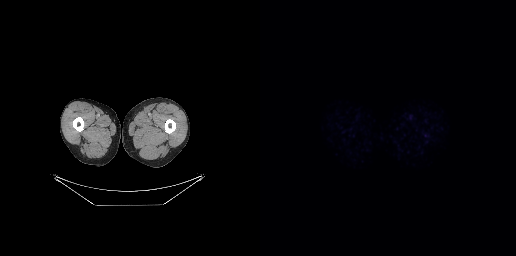
{"modality":"PSMA PET/CT","view":"axial","tracer":"18F","image_size":[516,256],"boxes_on":"pet_panel","coord_format":"x0,y0,x1,y1","psma_avid_lesions":false}